Two-panel axial: CT | PSMA PET, 18F-PSMA tracer. Slice position z = -722 mm. PET matrix 200×200, 4.1 mm in-plane voxel size.
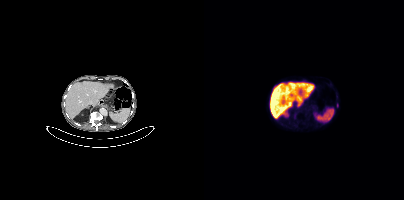
Coordinates are pixels of the whole 404×200 image, on the PET (right) panel. Small PSMA-avid focus (2 to 4 PET voxels across) near (center x, center y): (337, 104).